Technique: Two-panel axial: CT | PSMA PET, 18F tracer. acquired on GE Discovery 690. slice 26 of 263. PET matrix 256×256, 2.7 mm in-plane voxel size.
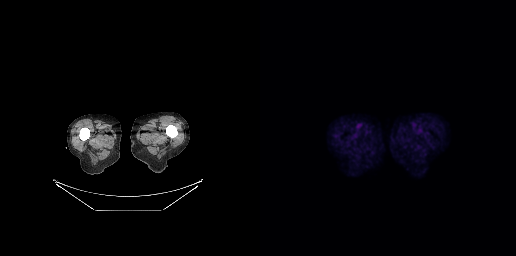
Findings: This slice has no annotated PSMA-avid lesion.